Two-panel axial: CT | PSMA PET, 18F-PSMA tracer. Slice position z = -1179 mm.
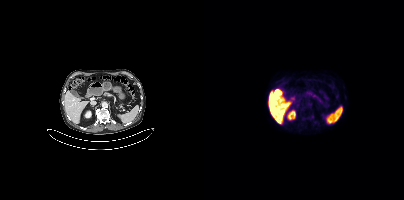
Only PSMA-avid lesion pieces thinner than 2 PET voxels on this slice (not listed).